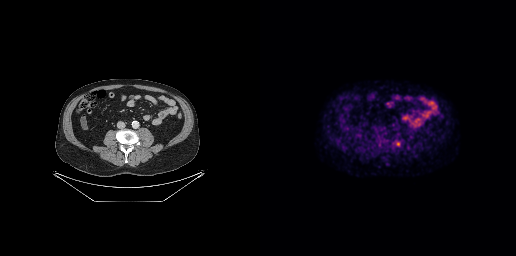
Technique: Two-panel axial: CT | PSMA PET, 18F-PSMA tracer. acquired on GE Discovery 690.
Findings: Coordinates are pixels of the whole 516×256 image, on the PET (right) panel. Small PSMA-avid focus (2 to 4 PET voxels across) near (center x, center y): (398, 143).